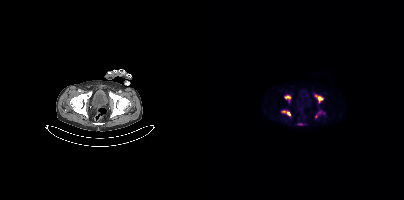
Findings: Coordinates are pixels of the whole 404×200 image, on the PET (right) panel. (showing 4 of 6 foci) PSMA-avid tumor lesion bounding boxes (x0, y0)-(x1, y1): (315, 94)-(323, 102) | (284, 95)-(291, 102) | (281, 110)-(290, 115) | (315, 111)-(320, 117).
- Paired axial CT (left) and PSMA PET (right), 18F tracer